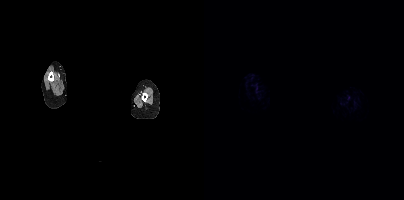
{"image_size":[404,200],"boxes_on":"pet_panel","coord_format":"x0,y0,x1,y1","psma_avid_lesions":false,"deidentification":"face masked with black rectangle","modality":"PSMA PET/CT","view":"axial","tracer":"68Ga"}